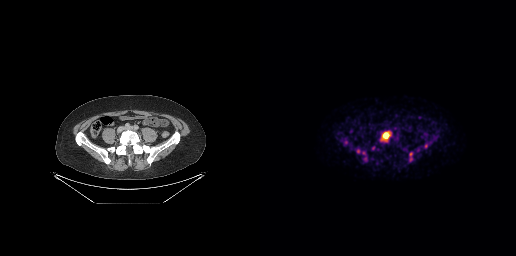
modality: PSMA PET/CT | tracer: 18F-PSMA | view: axial
Coordinates are pixels of the whole 516×256 image, on the PET (right) panel. (showing 6 of 10 foci) PSMA-avid tumor lesion bounding boxes (x0, y0)-(x1, y1): (380, 131)-(391, 141) | (424, 143)-(428, 148) | (356, 149)-(360, 153) | (364, 157)-(367, 161) | (362, 151)-(365, 155). Small PSMA-avid focus (2 to 4 PET voxels across) near (center x, center y): (411, 154).